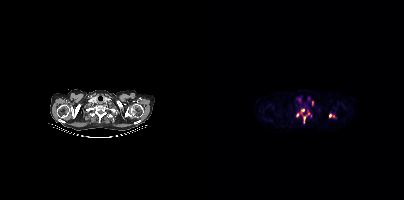
Paired axial CT (left) and PSMA PET (right), [18F]PSMA-1007 tracer. Slice 795 of 963.
Coordinates are pixels of the whole 404×200 image, on the PET (right) panel. PSMA-avid tumor lesion bounding boxes:
| # | x0 | y0 | x1 | y1 |
|---|---|---|---|---|
| 1 | 303 | 116 | 305 | 122 |
| 2 | 329 | 114 | 334 | 117 |
| 3 | 301 | 109 | 304 | 113 |
| 4 | 312 | 101 | 313 | 105 |
Small PSMA-avid foci (2 to 4 PET voxels across) near (center x, center y): (308, 113); (298, 115).